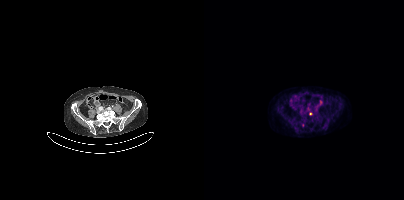
modality: PSMA PET/CT | tracer: 18F-PSMA | view: axial | PET matrix: 200×200
Coordinates are pixels of the whole 404×200 image, on the PET (right) panel. (showing 2 of 3 foci) Small PSMA-avid foci (2 to 4 PET voxels across) near (center x, center y): (310, 113); (302, 125).